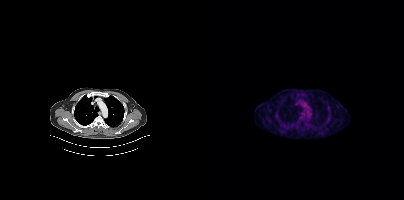
{"modality":"PSMA PET/CT","view":"axial","tracer":"18F","image_size":[404,200],"boxes_on":"pet_panel","coord_format":"x0,y0,x1,y1","psma_avid_lesions":false}